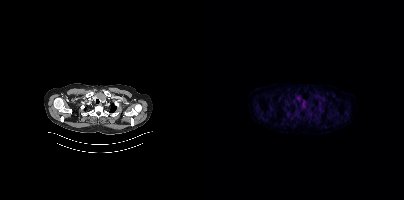
Technique: Paired axial CT (left) and PSMA PET (right), 18F tracer. slice 360 of 433. PET matrix 200×200, 4.1 mm in-plane voxel size.
Findings: No tumor lesions annotated on this slice.